Technique: Left: CT. Right: PSMA PET, same axial level, [18F]PSMA-1007 tracer. PET matrix 256×256, 2.7 mm in-plane voxel size.
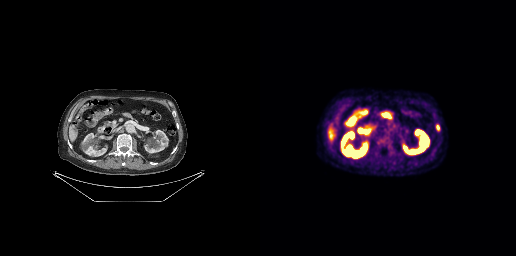
Findings: Coordinates are pixels of the whole 516×256 image, on the PET (right) panel. PSMA-avid tumor lesion bounding box (x0,y0,x1,y1): [436,125,439,130].